Paired axial CT (left) and PSMA PET (right), 18F-PSMA tracer. Slice position z = -1458 mm. PET matrix 200×200, 4.1 mm in-plane voxel size.
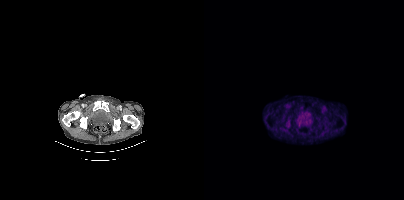
Coordinates are pixels of the whole 404×200 image, on the PET (right) panel. Small PSMA-avid focus (2 to 4 PET voxels across) near (center x, center y): (287, 123).